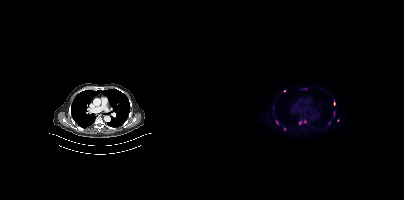
{"modality":"PSMA PET/CT","view":"axial","tracer":"[18F]PSMA-1007","image_size":[404,200],"boxes_on":"pet_panel","coord_format":"x0,y0,x1,y1","partial":true,"lesion_bboxes":[],"small_foci_centers":[[334,103],[284,129],[276,122],[284,90]]}